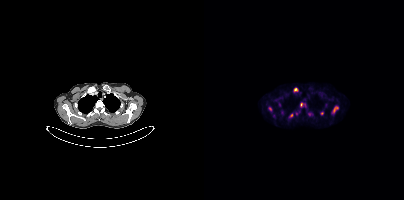
{"image_size":[404,200],"boxes_on":"pet_panel","coord_format":"x0,y0,x1,y1","partial":true,"lesion_bboxes":[[331,105,338,114],[293,87,298,92],[268,107,272,111]],"small_foci_centers":[[321,113],[301,104],[290,115],[309,114],[279,104],[305,105],[296,113]],"modality":"PSMA PET/CT","view":"axial","tracer":"[18F]PSMA-1007"}